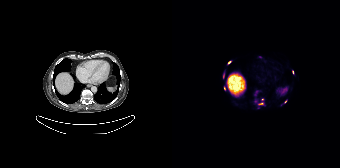
Coordinates are pixels of the whole 340×168 image, on the PET (right) panel. PSMA-avid tumor lesion bounding boxes (partial; 2 more foci not listed):
| # | x0 | y0 | x1 | y1 |
|---|---|---|---|---|
| 1 | 258 | 102 | 264 | 105 |
| 2 | 227 | 60 | 231 | 64 |
| 3 | 292 | 70 | 294 | 74 |
| 4 | 223 | 74 | 224 | 78 |
| 5 | 255 | 91 | 257 | 95 |
Small PSMA-avid foci (2 to 4 PET voxels across) near (center x, center y): (285, 101); (262, 99); (224, 88); (260, 56); (255, 101).
Left: CT. Right: PSMA PET, same axial level, 18F tracer. Acquired on Siemens Biograph 64-4R TruePoint. PET matrix 168×168, 4.1 mm in-plane voxel size.